Two-panel axial: CT | PSMA PET, [18F]PSMA-1007 tracer. Slice 90 of 367. PET matrix 200×200, 4.1 mm in-plane voxel size.
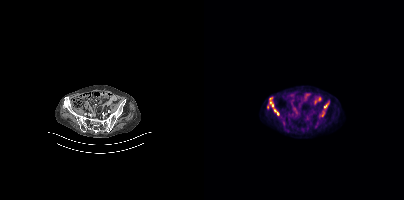
Coordinates are pixels of the whole 404×200 image, on the PET (right) panel. PSMA-avid tumor lesion bounding boxes:
| # | x0 | y0 | x1 | y1 |
|---|---|---|---|---|
| 1 | 267 | 100 | 279 | 115 |
Small PSMA-avid focus (2 to 4 PET voxels across) near (center x, center y): (301, 128).